Technique: Paired axial CT (left) and PSMA PET (right), 18F-PSMA tracer.
Note: Any black rectangle over the head is a privacy mask, not anatomy.
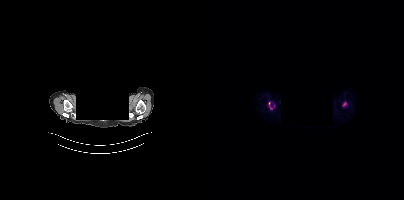
Findings: Coordinates are pixels of the whole 404×200 image, on the PET (right) panel. (showing 2 of 3 foci) Small PSMA-avid foci (2 to 4 PET voxels across) near (center x, center y): (344, 103); (269, 103).